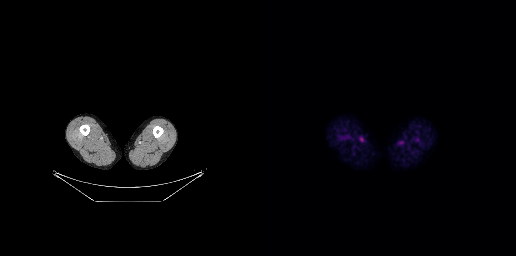
Technique: Left: CT. Right: PSMA PET, same axial level, [18F]PSMA-1007 tracer. slice position z = -927 mm.
Findings: No tumor lesions annotated on this slice.